- Paired axial CT (left) and PSMA PET (right), 18F tracer
- slice 248 of 423
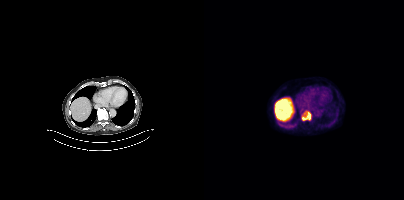
Findings: Coordinates are pixels of the whole 404×200 image, on the PET (right) panel. PSMA-avid tumor lesion bounding box (x0, y0)-(x1, y1): (302, 111)-(311, 120).